Paired axial CT (left) and PSMA PET (right), 18F tracer. PET matrix 200×200, 4.1 mm in-plane voxel size.
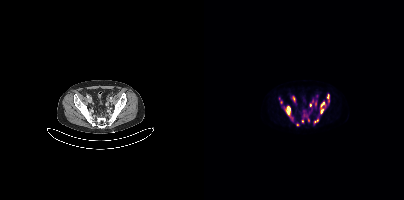
Coordinates are pixels of the whole 404×200 image, on the PET (right) panel. (showing 14 of 15 foci) PSMA-avid tumor lesion bounding boxes (x0, y0)-(x1, y1): (286, 106)-(290, 114) / (292, 96)-(295, 102) / (321, 102)-(325, 107) / (327, 94)-(329, 99) / (279, 99)-(282, 104) / (306, 115)-(309, 121) / (320, 109)-(323, 113) / (315, 101)-(316, 105). Small PSMA-avid foci (2 to 4 PET voxels across) near (center x, center y): (315, 121) / (302, 120) / (297, 124) / (310, 105) / (292, 118) / (312, 101).